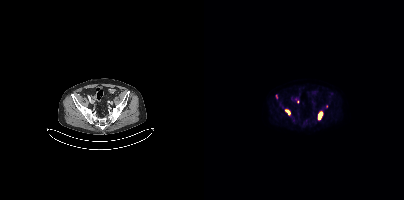
Left: CT. Right: PSMA PET, same axial level, 18F tracer.
Coordinates are pixels of the whole 404×200 image, on the PET (right) panel. PSMA-avid tumor lesion bounding boxes (partial; 1 more focus not listed):
| # | x0 | y0 | x1 | y1 |
|---|---|---|---|---|
| 1 | 318 | 112 | 322 | 119 |
Small PSMA-avid focus (2 to 4 PET voxels across) near (center x, center y): (297, 101).